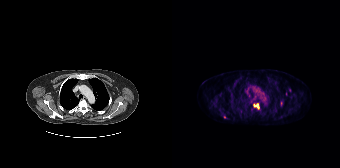
Coordinates are pixels of the whole 340×168 image, on the PET (right) panel. (showing 3 of 4 foci) PSMA-avid tumor lesion bounding box (x0, y0)-(x1, y1): (253, 103)-(259, 108). Small PSMA-avid foci (2 to 4 PET voxels across) near (center x, center y): (224, 117) / (286, 93).